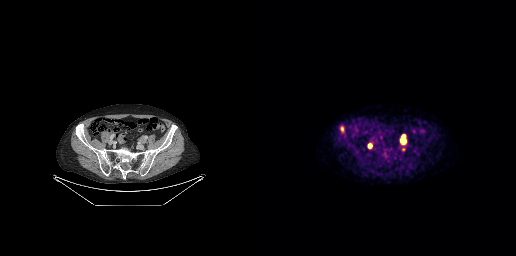
Left: CT. Right: PSMA PET, same axial level, [18F]PSMA-1007 tracer. Acquired on GE Discovery 690. PET matrix 256×256, 2.7 mm in-plane voxel size.
Coordinates are pixels of the whole 516×256 image, on the PET (right) panel. PSMA-avid tumor lesion bounding boxes:
| # | x0 | y0 | x1 | y1 |
|---|---|---|---|---|
| 1 | 401 | 135 | 405 | 143 |
Small PSMA-avid foci (2 to 4 PET voxels across) near (center x, center y): (369, 145); (403, 149).